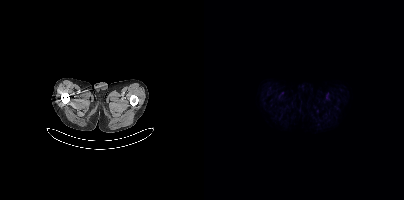
This slice has no annotated PSMA-avid lesion.
modality: PSMA PET/CT | tracer: 18F | view: axial | PET matrix: 200×200